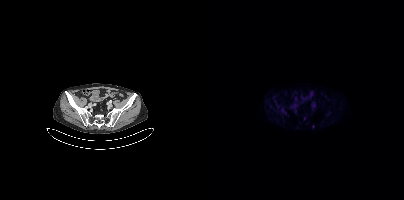
modality: PSMA PET/CT | tracer: 18F-PSMA | view: axial | PET matrix: 200×200
Coordinates are pixels of the whole 404×200 image, on the PET (right) panel. Small PSMA-avid focus (2 to 4 PET voxels across) near (center x, center y): (313, 126).